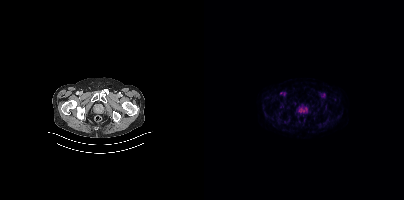
Paired axial CT (left) and PSMA PET (right), 18F-PSMA tracer. Acquired on Siemens Biograph mCT Flow 20. PET matrix 200×200, 4.1 mm in-plane voxel size. This slice has no annotated PSMA-avid lesion.